Two-panel axial: CT | PSMA PET, 18F-PSMA tracer. Slice 56 of 405.
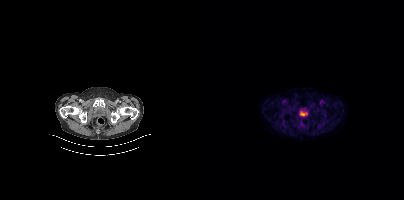
Negative for PSMA-avid disease on this slice.